- Paired axial CT (left) and PSMA PET (right), [18F]PSMA-1007 tracer
- slice position z = -585 mm
- PET matrix 200×200, 4.1 mm in-plane voxel size
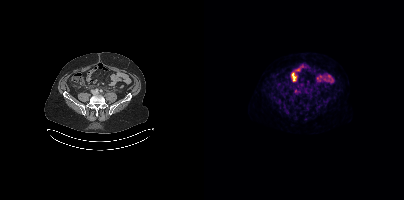
Findings: Coordinates are pixels of the whole 404×200 image, on the PET (right) panel. (showing 1 of 2 foci) Small PSMA-avid focus (2 to 4 PET voxels across) near (center x, center y): (305, 92).